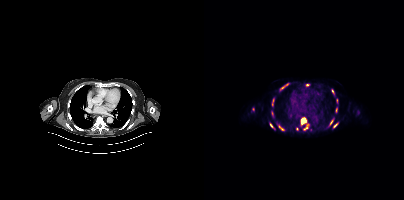
Findings: Coordinates are pixels of the whole 404×200 image, on the PET (right) panel. (showing 12 of 16 foci) PSMA-avid tumor lesion bounding boxes (x0, y0)-(x1, y1): (301, 117)-(306, 124) | (281, 83)-(288, 89) | (279, 125)-(284, 130) | (304, 124)-(308, 129) | (330, 119)-(333, 125) | (333, 123)-(338, 127) | (270, 123)-(273, 127) | (332, 89)-(333, 93) | (336, 108)-(337, 112). Small PSMA-avid foci (2 to 4 PET voxels across) near (center x, center y): (307, 85) | (272, 114) | (297, 129).
Technique: Two-panel axial: CT | PSMA PET, 18F tracer. PET matrix 200×200, 4.1 mm in-plane voxel size.